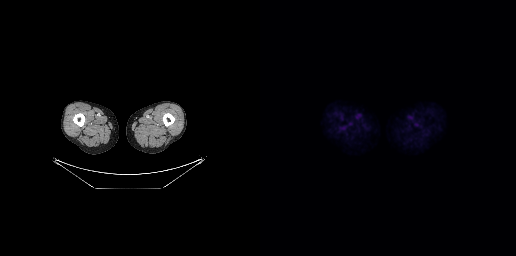
Findings: No PSMA-avid tumor lesions on this slice.
- Paired axial CT (left) and PSMA PET (right), 18F-PSMA tracer
- acquired on GE Discovery 690